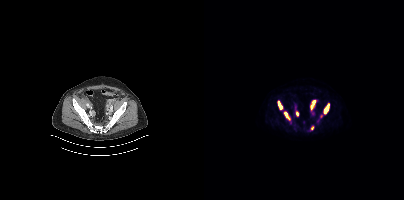
Coordinates are pixels of the whole 404×200 image, on the PET (right) panel. (showing 6 of 7 foci) PSMA-avid tumor lesion bounding boxes (x0,y0,x1,y1): [323,103,329,114] [310,100,315,109] [284,112,290,119] [278,101,282,109] [296,112,298,116]. Small PSMA-avid focus (2 to 4 PET voxels across) near (center x, center y): (312, 128).